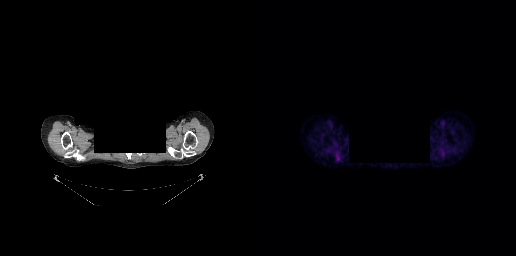
Negative for PSMA-avid disease on this slice. De-identified by setting a box covering the face to black before release. Two-panel axial: CT | PSMA PET, 18F tracer. Slice 232 of 263.